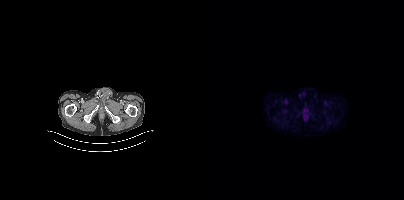
No PSMA-avid tumor lesions on this slice.
modality: PSMA PET/CT | tracer: [18F]PSMA-1007 | view: axial